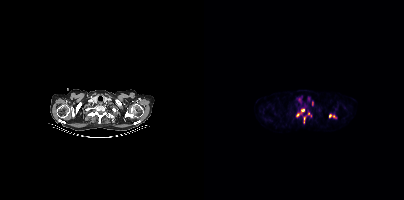
Coordinates are pixels of the whole 404×200 image, on the PET (right) panel. PSMA-avid tumor lesion bounding boxes (x1, y1, x2, y2): x1=296 y1=109 x2=304 y2=116 / x1=304 y1=117 x2=305 y2=122. Small PSMA-avid foci (2 to 4 PET voxels across) near (center x, center y): (330, 115) / (312, 103) / (308, 113) / (333, 116). Paired axial CT (left) and PSMA PET (right), 18F-PSMA tracer. PET matrix 200×200, 4.1 mm in-plane voxel size.